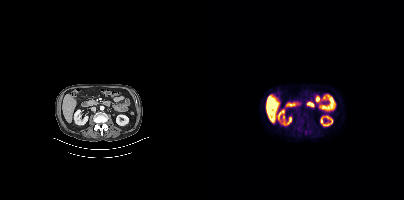
Findings: This slice has no annotated PSMA-avid lesion.
- Paired axial CT (left) and PSMA PET (right), 18F-PSMA tracer
- slice position z = -1354 mm
- PET matrix 200×200, 4.1 mm in-plane voxel size